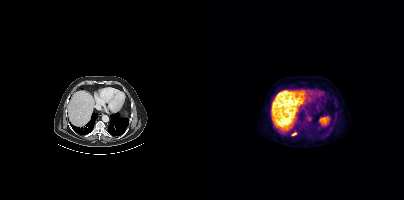
Coordinates are pixels of the whole 404×200 image, on the PET (right) panel. PSMA-avid tumor lesion bounding boxes:
| # | x0 | y0 | x1 | y1 |
|---|---|---|---|---|
| 1 | 292 | 132 | 296 | 135 |
Two-panel axial: CT | PSMA PET, [18F]PSMA-1007 tracer. Acquired on Siemens Biograph mCT Flow 20. Slice position z = -1020 mm.